Left: CT. Right: PSMA PET, same axial level, 18F tracer.
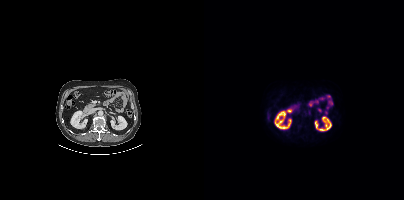
Coordinates are pixels of the whole 404×200 image, on the PET (right) panel. Small PSMA-avid focus (2 to 4 PET voxels across) near (center x, center y): (309, 113).